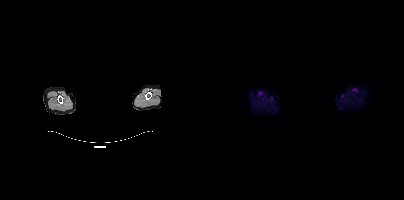
This slice has no annotated PSMA-avid lesion.
modality: PSMA PET/CT | tracer: [18F]PSMA-1007 | view: axial | PET matrix: 200×200 | deidentification: face masked with black rectangle